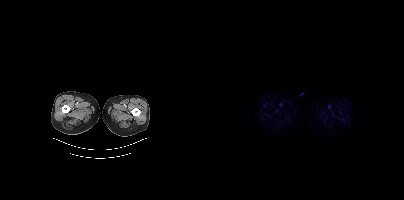
No tumor lesions annotated on this slice.